modality: PSMA PET/CT | tracer: 18F-PSMA | view: axial
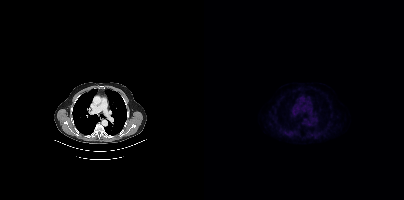
No PSMA-avid tumor lesions on this slice.